Technique: Two-panel axial: CT | PSMA PET, [68Ga]Ga-PSMA-11 tracer. acquired on Siemens Biograph 64-4R TruePoint. slice position z = -880 mm. PET matrix 168×168, 4.1 mm in-plane voxel size.
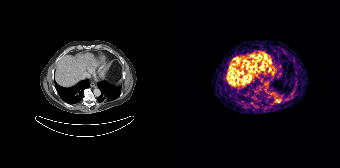
Findings: Only PSMA-avid lesion pieces thinner than 2 PET voxels on this slice (not listed).